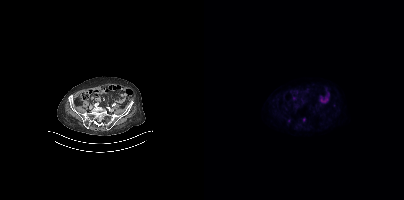
{"modality":"PSMA PET/CT","view":"axial","tracer":"18F-PSMA","image_size":[404,200],"boxes_on":"pet_panel","coord_format":"x0,y0,x1,y1","partial":true,"lesion_bboxes":[],"small_foci_centers":[[288,120]]}